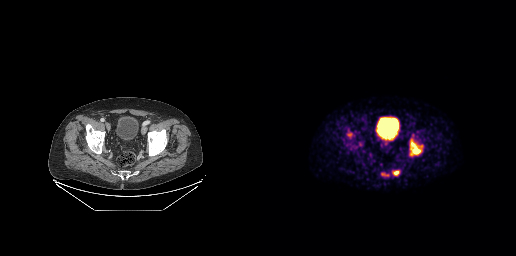
Coordinates are pixels of the whole 516×256 image, on the PET (right) panel. (showing 3 of 4 foci) PSMA-avid tumor lesion bounding boxes (x0, y0)-(x1, y1): (410, 140)-(421, 155); (393, 171)-(398, 175); (381, 173)-(388, 176). Left: CT. Right: PSMA PET, same axial level, 68Ga tracer. PET matrix 256×256, 2.7 mm in-plane voxel size.